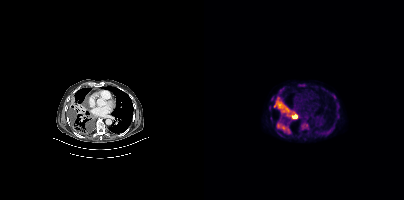
- Left: CT. Right: PSMA PET, same axial level, 18F tracer
Findings: Coordinates are pixels of the whole 404×200 image, on the PET (right) panel. PSMA-avid tumor lesion bounding boxes (x0,y0,x1,y1): [274,98,289,113] [301,121,308,129] [279,125,289,133] [291,111,297,118]. Small PSMA-avid focus (2 to 4 PET voxels across) near (center x, center y): (278, 124).